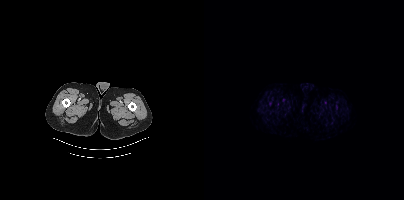
Negative for PSMA-avid disease on this slice. Left: CT. Right: PSMA PET, same axial level, 18F-PSMA tracer. Acquired on Siemens Biograph mCT Flow 20. Slice position z = -1529 mm. PET matrix 200×200, 4.1 mm in-plane voxel size.